Technique: Two-panel axial: CT | PSMA PET, [18F]PSMA-1007 tracer. acquired on GE Discovery 690. PET matrix 256×256, 2.7 mm in-plane voxel size.
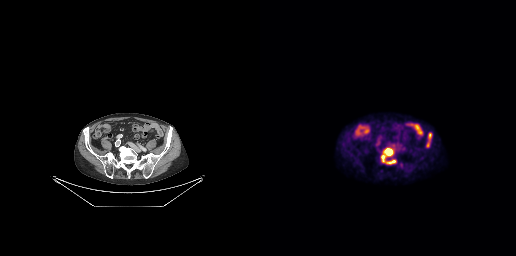
Findings: Coordinates are pixels of the whole 516×256 image, on the PET (right) panel. PSMA-avid tumor lesion bounding boxes (x0,y0,x1,y1): [385,149,392,155]; [427,133,431,146]; [389,161,395,163]. Small PSMA-avid focus (2 to 4 PET voxels across) near (center x, center y): (383, 157).